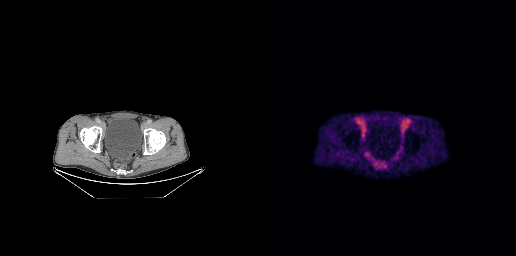
modality: PSMA PET/CT | tracer: [18F]PSMA-1007 | view: axial
Negative for PSMA-avid disease on this slice.